Technique: Two-panel axial: CT | PSMA PET, 18F-PSMA tracer. acquired on Siemens Biograph mCT Flow 20. slice 66 of 415. PET matrix 200×200, 4.1 mm in-plane voxel size.
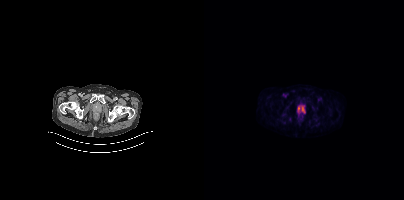
Findings: Coordinates are pixels of the whole 404×200 image, on the PET (right) panel. PSMA-avid tumor lesion bounding box (x0,y0,x1,y1): [302,107,304,112]. Small PSMA-avid focus (2 to 4 PET voxels across) near (center x, center y): (298, 108).